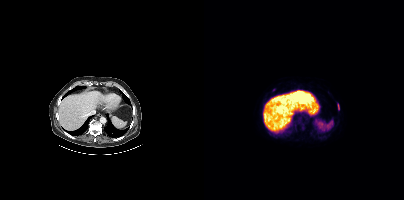
Findings: Coordinates are pixels of the whole 404×200 image, on the PET (right) panel. PSMA-avid tumor lesion bounding box (x1, y1, x2, y2): x1=337 y1=104 x2=339 y2=110.
- Left: CT. Right: PSMA PET, same axial level, [18F]PSMA-1007 tracer
- slice position z = -614 mm
- PET matrix 200×200, 4.1 mm in-plane voxel size